A rectangular block over the head has been blanked out for de-identification.
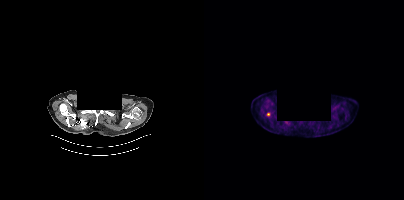
Coordinates are pixels of the whole 404×200 image, on the PET (right) panel. Small PSMA-avid focus (2 to 4 PET voxels across) near (center x, center y): (268, 114).